Privacy masking over the head, with the pixels inside a rectangle set to black. Left: CT. Right: PSMA PET, same axial level, [68Ga]Ga-PSMA-11 tracer. Acquired on GE Discovery 690. Slice position z = -222 mm. PET matrix 256×256, 2.7 mm in-plane voxel size.
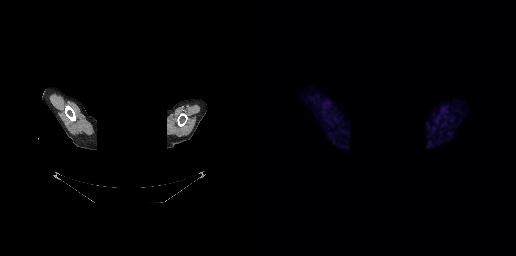
This slice has no annotated PSMA-avid lesion.